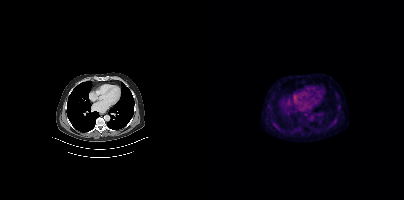
{"modality":"PSMA PET/CT","view":"axial","tracer":"18F-PSMA","image_size":[404,200],"boxes_on":"pet_panel","coord_format":"x0,y0,x1,y1","psma_avid_lesions":false}